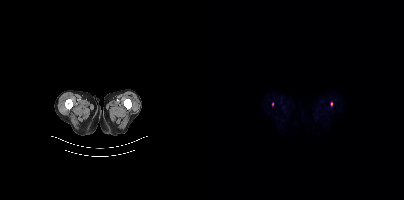
Coordinates are pixels of the whole 404×200 image, on the PET (right) panel. Small PSMA-avid foci (2 to 4 PET voxels across) near (center x, center y): (331, 103) / (272, 103).